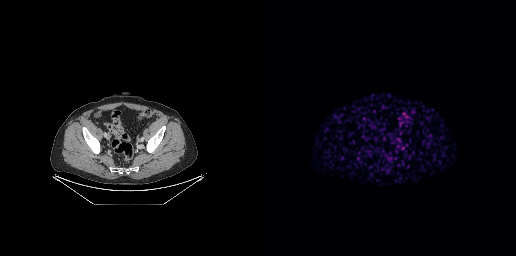
Technique: Left: CT. Right: PSMA PET, same axial level, [68Ga]Ga-PSMA-11 tracer. acquired on GE Discovery 690. slice position z = -821 mm. PET matrix 256×256, 2.7 mm in-plane voxel size.
Findings: Negative for PSMA-avid disease on this slice.